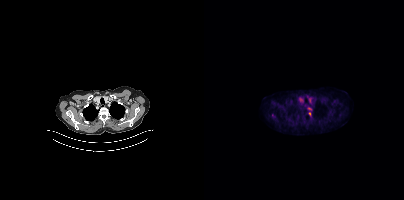
Paired axial CT (left) and PSMA PET (right), 18F-PSMA tracer. Coordinates are pixels of the whole 404×200 image, on the PET (right) panel. Small PSMA-avid foci (2 to 4 PET voxels across) near (center x, center y): (309, 108); (309, 113); (273, 115).